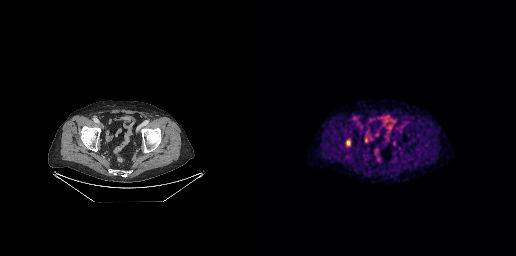
{"modality":"PSMA PET/CT","view":"axial","tracer":"18F-PSMA","image_size":[516,256],"boxes_on":"pet_panel","coord_format":"x0,y0,x1,y1","lesion_bboxes":[[346,140,350,145]]}